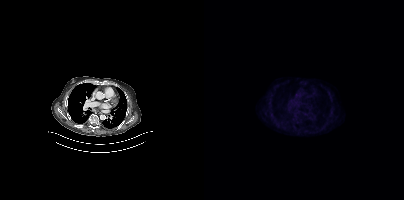
Findings: This slice has no annotated PSMA-avid lesion.
Technique: Two-panel axial: CT | PSMA PET, [18F]PSMA-1007 tracer. acquired on Siemens Biograph mCT Flow 20. slice 250 of 383. PET matrix 200×200, 4.1 mm in-plane voxel size.